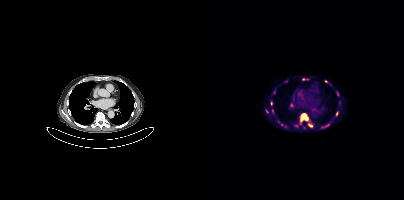
- Left: CT. Right: PSMA PET, same axial level, 18F tracer
- acquired on Siemens Biograph mCT Flow 20
- PET matrix 200×200, 4.1 mm in-plane voxel size
Findings: Coordinates are pixels of the whole 404×200 image, on the PET (right) panel. (showing 6 of 9 foci) PSMA-avid tumor lesion bounding boxes (x0,y0,x1,y1): [300,113,308,122], [308,121,312,127]. Small PSMA-avid foci (2 to 4 PET voxels across) near (center x, center y): (271, 103), (267, 111), (337, 112), (325, 81).